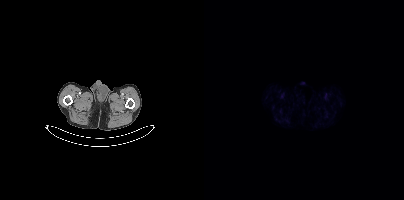
{"modality":"PSMA PET/CT","view":"axial","tracer":"18F","image_size":[404,200],"boxes_on":"pet_panel","coord_format":"x0,y0,x1,y1","psma_avid_lesions":false}